- Paired axial CT (left) and PSMA PET (right), 18F tracer
- slice 23 of 448
- PET matrix 200×200, 4.1 mm in-plane voxel size
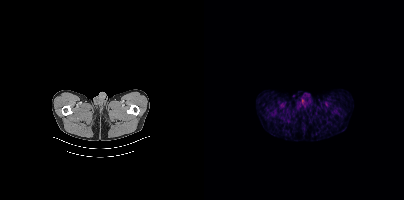
Findings: This slice has no annotated PSMA-avid lesion.